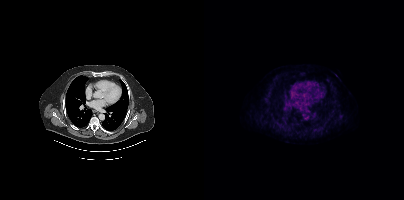
Findings: No tumor lesions annotated on this slice.
- Two-panel axial: CT | PSMA PET, [18F]PSMA-1007 tracer